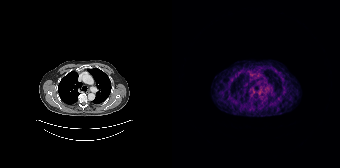
This slice has no annotated PSMA-avid lesion.